- Two-panel axial: CT | PSMA PET, [68Ga]Ga-PSMA-11 tracer
- acquired on Siemens Biograph mCT Flow 20
- PET matrix 200×200, 4.1 mm in-plane voxel size
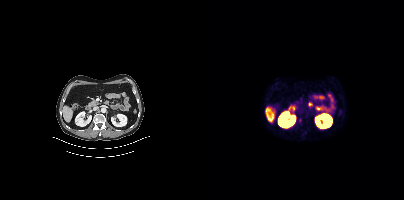
Findings: Coordinates are pixels of the whole 404×200 image, on the PET (right) panel. PSMA-avid tumor lesion bounding box (x0, y0)-(x1, y1): (299, 118)-(301, 122).